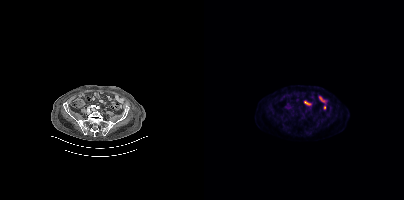
No tumor lesions annotated on this slice.